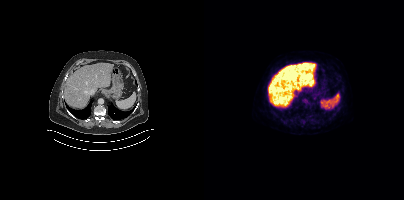
Two-panel axial: CT | PSMA PET, 18F tracer. Slice 258 of 435. PET matrix 200×200, 4.1 mm in-plane voxel size. No tumor lesions annotated on this slice.